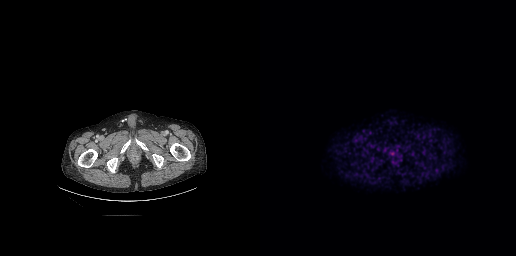
Paired axial CT (left) and PSMA PET (right), 18F-PSMA tracer. Acquired on GE Discovery 690. Coordinates are pixels of the whole 516×256 image, on the PET (right) panel. PSMA-avid tumor lesion bounding boxes (x0,y0,x1,y1): [388,149,399,157] [391,158,400,164].